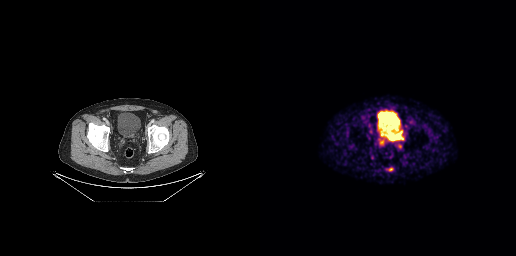
Findings: Coordinates are pixels of the whole 516×256 image, on the PET (right) panel. PSMA-avid tumor lesion bounding boxes (x0, y0)-(x1, y1): (397, 133)-(402, 139) | (389, 136)-(395, 140) | (379, 140)-(384, 144). Small PSMA-avid focus (2 to 4 PET voxels across) near (center x, center y): (399, 145).
- Paired axial CT (left) and PSMA PET (right), [68Ga]Ga-PSMA-11 tracer
- acquired on GE Discovery 690